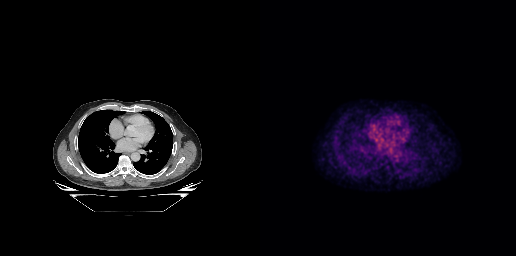
modality: PSMA PET/CT | tracer: [18F]PSMA-1007 | view: axial | PET matrix: 256×256
Negative for PSMA-avid disease on this slice.